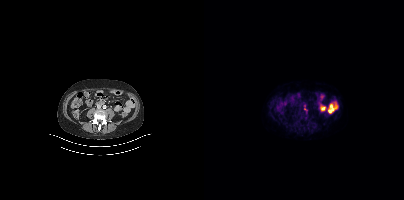
modality: PSMA PET/CT | tracer: 18F-PSMA | view: axial
Coordinates are pixels of the whole 404×200 image, on the PET (right) panel. Small PSMA-avid focus (2 to 4 PET voxels across) near (center x, center y): (305, 109).